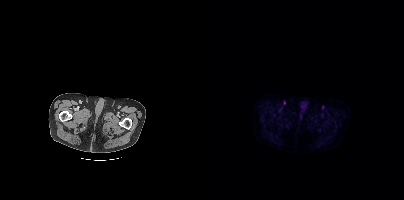
Findings: No PSMA-avid tumor lesions on this slice.
- Two-panel axial: CT | PSMA PET, 18F tracer